Left: CT. Right: PSMA PET, same axial level, 18F tracer. PET matrix 200×200, 4.1 mm in-plane voxel size.
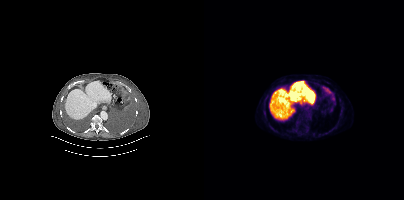
Coordinates are pixels of the whole 404×200 image, on the PET (right) panel. PSMA-avid tumor lesion bounding boxes (x1, y1, x2, y2): x1=322 y1=87 x2=331 y2=93 / x1=332 y1=96 x2=334 y2=100. Small PSMA-avid focus (2 to 4 PET voxels across) near (center x, center y): (302, 104).